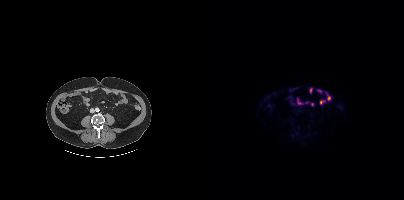
Technique: Two-panel axial: CT | PSMA PET, 18F-PSMA tracer.
Findings: This slice has no annotated PSMA-avid lesion.